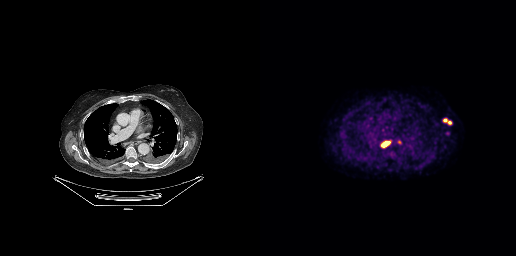
Coordinates are pixels of the whole 516×256 image, on the PET (right) panel. (showing 3 of 4 foci) PSMA-avid tumor lesion bounding boxes (x1, y1, x2, y2): x1=381 y1=141 x2=391 y2=147 | x1=443 y1=118 x2=451 y2=124 | x1=398 y1=140 x2=401 y2=144.